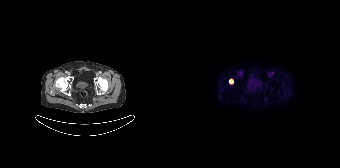
Findings: Coordinates are pixels of the whole 340×168 image, on the PET (right) panel. PSMA-avid tumor lesion bounding box (x1, y1, x2, y2): x1=229 y1=79 x2=233 y2=84.
Technique: Two-panel axial: CT | PSMA PET, 18F tracer. acquired on Siemens Biograph 64-4R TruePoint.